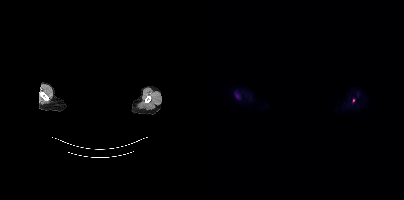
Findings: Coordinates are pixels of the whole 404×200 image, on the PET (right) panel. Small PSMA-avid focus (2 to 4 PET voxels across) near (center x, center y): (353, 100).
Technique: Paired axial CT (left) and PSMA PET (right), [18F]PSMA-1007 tracer. slice 368 of 395.
Note: Head region blanked for anonymization (face removed).